Technique: Left: CT. Right: PSMA PET, same axial level, 18F tracer. slice position z = -1406 mm. PET matrix 168×168, 4.1 mm in-plane voxel size.
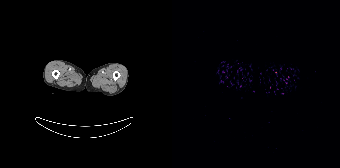
Findings: No tumor lesions annotated on this slice.